Two-panel axial: CT | PSMA PET, 68Ga tracer. Acquired on Siemens Biograph 64-4R TruePoint. Slice position z = -66 mm. The face region was removed for patient privacy by blanking a rectangle over the head.
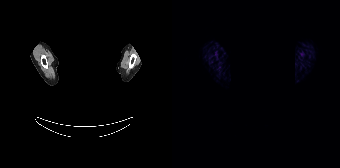
No tumor lesions annotated on this slice.